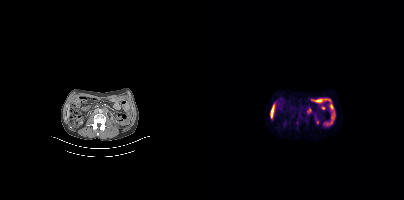
Coordinates are pixels of the whole 404×200 image, on the PET (right) panel. PSMA-avid tumor lesion bounding boxes (x0, y0)-(x1, y1): (306, 107)-(311, 114) | (316, 120)-(319, 124) | (296, 120)-(298, 125).